Paired axial CT (left) and PSMA PET (right), 18F tracer.
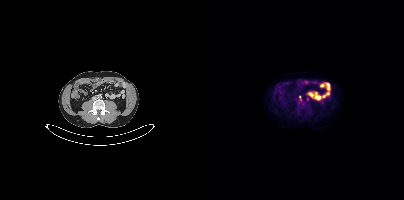
Coordinates are pixels of the whole 404×200 image, on the PET (right) panel. (showing 1 of 2 foci) PSMA-avid tumor lesion bounding box (x0,y0,x1,y1): [299,96,301,100].